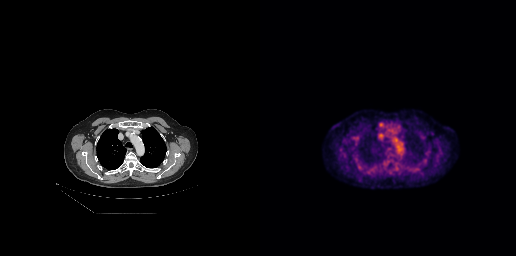
No tumor lesions annotated on this slice.